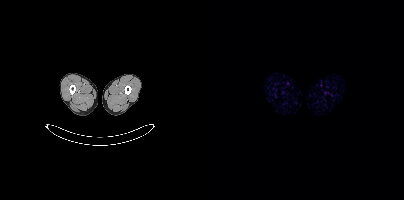
No tumor lesions annotated on this slice. Left: CT. Right: PSMA PET, same axial level, 18F tracer. Acquired on Siemens Biograph mCT Flow 20.